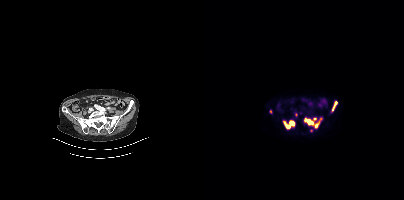
{"modality":"PSMA PET/CT","view":"axial","tracer":"68Ga","image_size":[404,200],"boxes_on":"pet_panel","coord_format":"x0,y0,x1,y1","partial":true,"lesion_bboxes":[[304,118,321,127],[283,120,294,128],[332,101,337,110]],"small_foci_centers":[[296,114],[311,130]]}